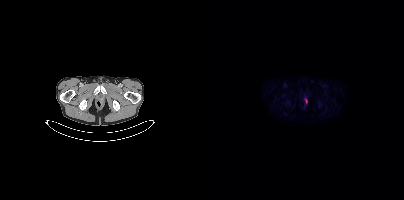
{"image_size":[404,200],"boxes_on":"pet_panel","coord_format":"x0,y0,x1,y1","lesion_bboxes":[[305,99,307,103]],"modality":"PSMA PET/CT","view":"axial","tracer":"[18F]PSMA-1007"}